Paired axial CT (left) and PSMA PET (right), [18F]PSMA-1007 tracer. Slice position z = -1434 mm. PET matrix 200×200, 4.1 mm in-plane voxel size.
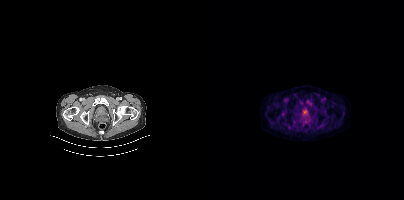
Coordinates are pixels of the whole 404×200 image, on the PET (right) panel. PSMA-avid tumor lesion bounding boxes:
| # | x0 | y0 | x1 | y1 |
|---|---|---|---|---|
| 1 | 303 | 110 | 307 | 114 |